- Paired axial CT (left) and PSMA PET (right), [18F]PSMA-1007 tracer
- acquired on Siemens Biograph mCT Flow 20
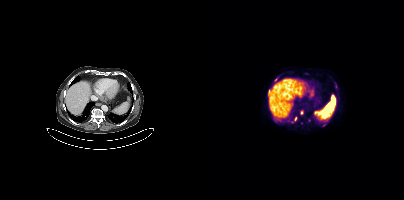
Findings: Coordinates are pixels of the whole 404×200 image, on the PET (right) panel. PSMA-avid tumor lesion bounding boxes (x0,y0,x1,y1): [268,91,269,96], [335,83,337,87]. Small PSMA-avid foci (2 to 4 PET voxels across) near (center x, center y): (275, 79), (295, 118), (283, 78), (301, 112), (324, 125).